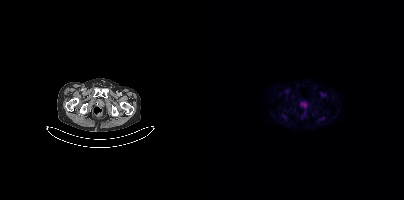
Paired axial CT (left) and PSMA PET (right), 18F-PSMA tracer. Negative for PSMA-avid disease on this slice.